Technique: Two-panel axial: CT | PSMA PET, 18F-PSMA tracer. acquired on Siemens Biograph mCT Flow 20. slice position z = -1214 mm.
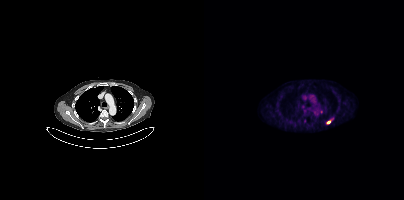
Findings: Coordinates are pixels of the whole 404×200 image, on the PET (right) panel. Small PSMA-avid focus (2 to 4 PET voxels across) near (center x, center y): (328, 122).